Paired axial CT (left) and PSMA PET (right), 68Ga-PSMA tracer. Acquired on Siemens Biograph mCT Flow 20.
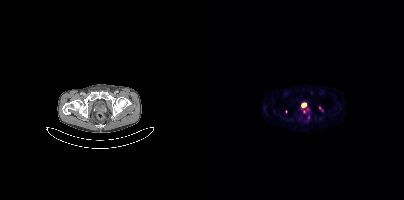
Coordinates are pixels of the whole 404×200 image, on the PET (right) panel. PSMA-avid tumor lesion bounding boxes (partial; 1 more focus not listed):
| # | x0 | y0 | x1 | y1 |
|---|---|---|---|---|
| 1 | 303 | 108 | 309 | 112 |
| 2 | 319 | 106 | 322 | 110 |
Small PSMA-avid focus (2 to 4 PET voxels across) near (center x, center y): (308, 116).